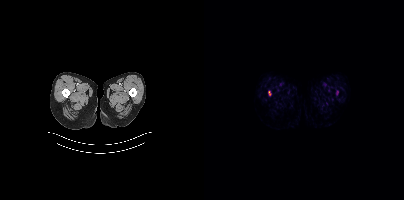
Technique: Left: CT. Right: PSMA PET, same axial level, 18F tracer. slice 15 of 429. PET matrix 200×200, 4.1 mm in-plane voxel size.
Findings: Coordinates are pixels of the whole 404×200 image, on the PET (right) panel. PSMA-avid tumor lesion bounding box (x0,y0,x1,y1): [269,91,270,95].